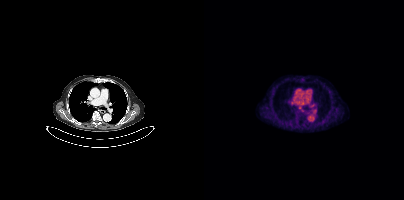
Coordinates are pixels of the whole 404×200 image, on the PET (right) panel. Small PSMA-avid foci (2 to 4 PET voxels across) near (center x, center y): (299, 107); (292, 103). Left: CT. Right: PSMA PET, same axial level, 18F-PSMA tracer. Slice position z = -1206 mm. PET matrix 200×200, 4.1 mm in-plane voxel size.